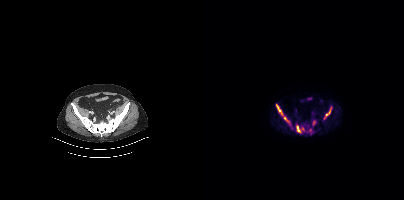
{"modality":"PSMA PET/CT","view":"axial","tracer":"[18F]PSMA-1007","image_size":[404,200],"boxes_on":"pet_panel","coord_format":"x0,y0,x1,y1","lesion_bboxes":[[324,109,330,118],[276,104,282,114],[297,126,300,132]],"small_foci_centers":[[285,118]]}